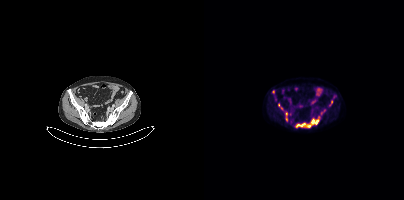
Coordinates are pixels of the whole 404×200 image, on the PET (right) panel. (showing 6 of 7 foci) PSMA-avid tumor lesion bounding boxes (x0,y0,x1,y1): [296,118,319,127], [286,112,287,120], [329,100,332,105]. Small PSMA-avid foci (2 to 4 PET voxels across) near (center x, center y): (278, 105), (273, 91), (281, 108).